Technique: Paired axial CT (left) and PSMA PET (right), 18F-PSMA tracer. acquired on Siemens Biograph mCT Flow 20. slice position z = -872 mm.
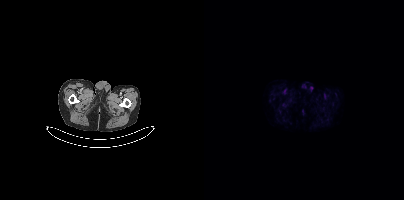
Findings: No PSMA-avid tumor lesions on this slice.